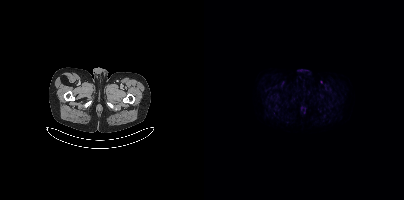
Two-panel axial: CT | PSMA PET, 18F-PSMA tracer. No tumor lesions annotated on this slice.